- Left: CT. Right: PSMA PET, same axial level, [68Ga]Ga-PSMA-11 tracer
- acquired on Siemens Biograph 64-4R TruePoint
- slice position z = -1116 mm
- PET matrix 168×168, 4.1 mm in-plane voxel size
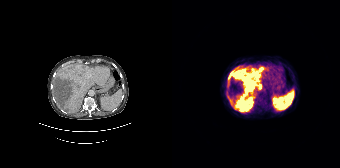
Findings: Coordinates are pixels of the whole 340×168 image, on the PET (right) panel. PSMA-avid tumor lesion bounding boxes (x1, y1, x2, y2): x1=228 y1=67 x2=262 y2=112 | x1=228 y1=96 x2=232 y2=103.